Two-panel axial: CT | PSMA PET, 18F tracer. Acquired on GE Discovery 690. PET matrix 256×256, 2.7 mm in-plane voxel size.
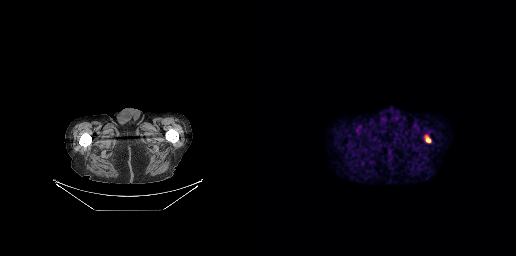
Coordinates are pixels of the whole 516×256 image, on the PET (right) panel. PSMA-avid tumor lesion bounding box (x0,y0,x1,y1): [426,137,430,142].